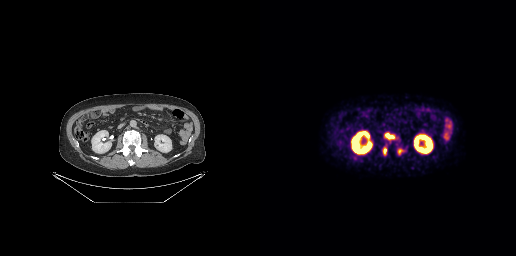
modality: PSMA PET/CT | tracer: 18F | view: axial
Coordinates are pixels of the whole 516×256 image, on the PET (right) panel. PSMA-avid tumor lesion bounding boxes (x0,y0,x1,y1): [384,132,395,140] [382,147,387,155] [397,148,403,154].